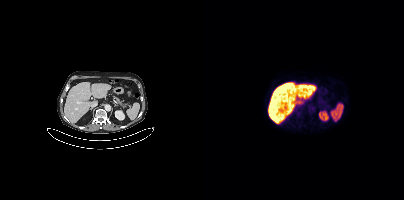
No tumor lesions annotated on this slice. Paired axial CT (left) and PSMA PET (right), [18F]PSMA-1007 tracer. PET matrix 200×200, 4.1 mm in-plane voxel size.